- Left: CT. Right: PSMA PET, same axial level, [18F]PSMA-1007 tracer
- PET matrix 200×200, 4.1 mm in-plane voxel size
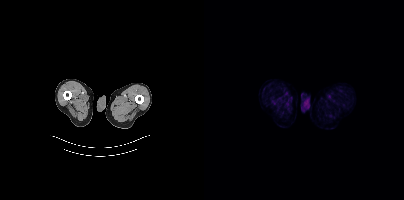
Findings: Negative for PSMA-avid disease on this slice.